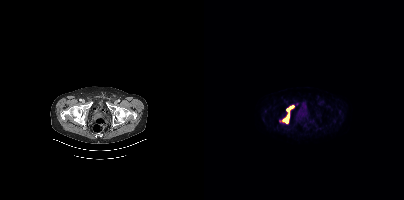
Findings: Coordinates are pixels of the whole 404×200 image, on the PET (right) panel. PSMA-avid tumor lesion bounding boxes (x0,y0,x1,y1): [283,114,289,122]; [287,105,293,111]. Small PSMA-avid focus (2 to 4 PET voxels across) near (center x, center y): (280, 120).
Technique: Left: CT. Right: PSMA PET, same axial level, 18F-PSMA tracer. acquired on Siemens Biograph mCT Flow 20. slice 77 of 405. PET matrix 200×200, 4.1 mm in-plane voxel size.